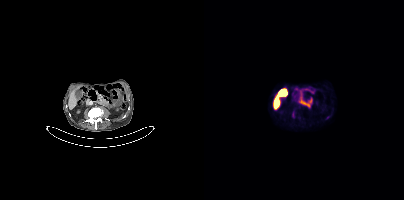
Paired axial CT (left) and PSMA PET (right), 18F tracer. Acquired on Siemens Biograph mCT Flow 20. Negative for PSMA-avid disease on this slice.